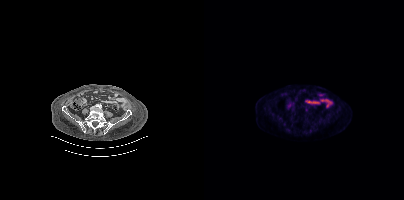
modality: PSMA PET/CT | tracer: [18F]PSMA-1007 | view: axial | PET matrix: 200×200
Coordinates are pixels of the whole 404×200 image, on the PET (right) panel. Small PSMA-avid focus (2 to 4 PET voxels across) near (center x, center y): (306, 109).